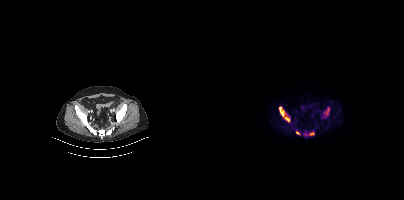
modality: PSMA PET/CT | tracer: 18F-PSMA | view: axial | PET matrix: 200×200
Coordinates are pixels of the whole 404×200 image, on the PET (right) panel. PSMA-avid tumor lesion bounding boxes (x1, y1, x2, y2): x1=279 y1=107 x2=289 y2=121; x1=326 y1=108 x2=329 y2=115. Small PSMA-avid foci (2 to 4 PET voxels across) near (center x, center y): (311, 133); (297, 132).